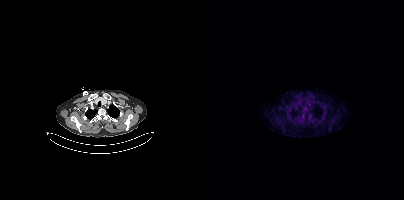
Coordinates are pixels of the whole 404×200 image, on the PET (right) panel. Small PSMA-avid focus (2 to 4 PET voxels across) near (center x, center y): (303, 116).